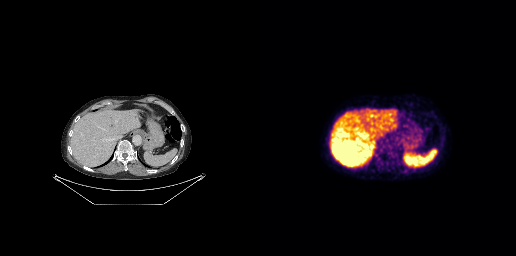
This slice has no annotated PSMA-avid lesion.
modality: PSMA PET/CT | tracer: 18F | view: axial